- Paired axial CT (left) and PSMA PET (right), 68Ga-PSMA tracer
- acquired on Siemens Biograph mCT Flow 20
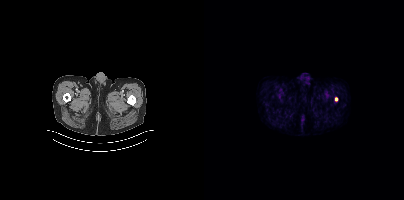
Findings: Coordinates are pixels of the whole 404×200 image, on the PET (right) panel. Small PSMA-avid focus (2 to 4 PET voxels across) near (center x, center y): (336, 99).